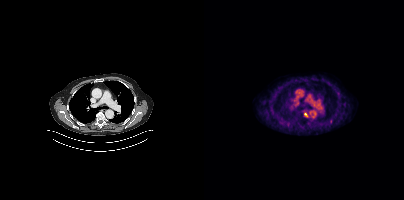
Findings: Coordinates are pixels of the whole 404×200 image, on the PET (right) panel. (showing 1 of 2 foci) Small PSMA-avid focus (2 to 4 PET voxels across) near (center x, center y): (305, 114).
- Two-panel axial: CT | PSMA PET, 18F tracer
- slice 306 of 429